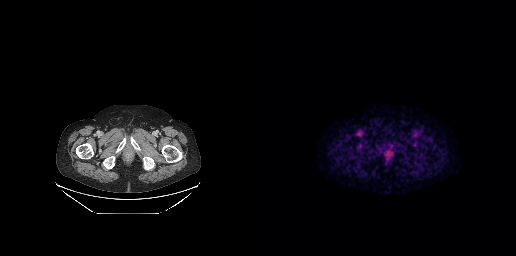
Left: CT. Right: PSMA PET, same axial level, [18F]PSMA-1007 tracer. Acquired on GE Discovery 690. No tumor lesions annotated on this slice.